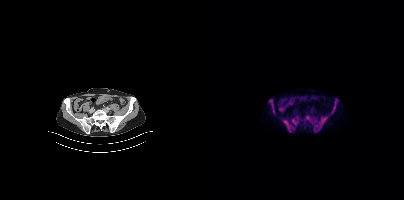
Two-panel axial: CT | PSMA PET, 18F-PSMA tracer. Acquired on Siemens Biograph mCT Flow 20. Slice 114 of 413. PET matrix 200×200, 4.1 mm in-plane voxel size.
Coordinates are pixels of the whole 404×200 image, on the PET (right) panel. PSMA-avid tumor lesion bounding boxes (partial; 2 more foci not listed):
| # | x0 | y0 | x1 | y1 |
|---|---|---|---|---|
| 1 | 283 | 120 | 294 | 132 |
| 2 | 320 | 118 | 326 | 125 |
| 3 | 273 | 109 | 274 | 113 |
Small PSMA-avid focus (2 to 4 PET voxels across) near (center x, center y): (334, 107).